Paired axial CT (left) and PSMA PET (right), [18F]PSMA-1007 tracer. Acquired on Siemens Biograph mCT Flow 20. Slice 449 of 450. PET matrix 200×200, 4.1 mm in-plane voxel size. A rectangle over the head was blacked out to remove identifiable facial features.
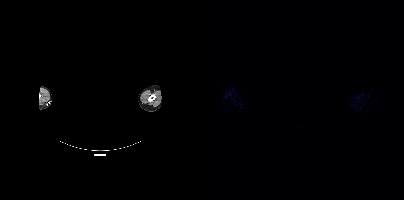
No tumor lesions annotated on this slice.